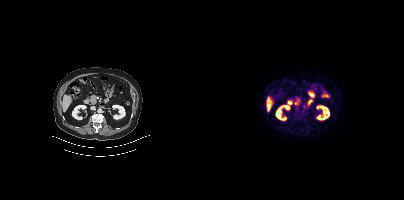
Paired axial CT (left) and PSMA PET (right), [18F]PSMA-1007 tracer. Acquired on Siemens Biograph mCT Flow 20. Slice position z = -574 mm. PET matrix 200×200, 4.1 mm in-plane voxel size. No PSMA-avid tumor lesions on this slice.